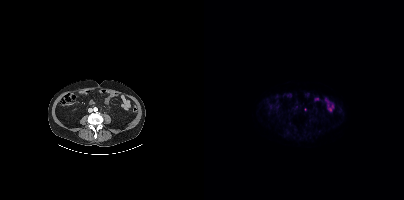
- Paired axial CT (left) and PSMA PET (right), 18F-PSMA tracer
- PET matrix 200×200, 4.1 mm in-plane voxel size
Findings: Coordinates are pixels of the whole 404×200 image, on the PET (right) panel. Small PSMA-avid focus (2 to 4 PET voxels across) near (center x, center y): (305, 109).